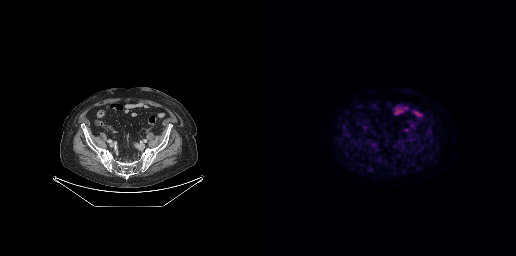
This slice has no annotated PSMA-avid lesion.